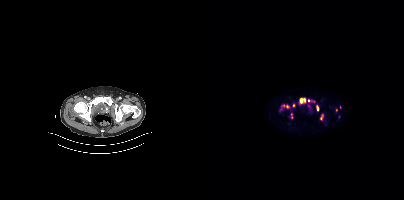
Findings: Coordinates are pixels of the whole 404×200 image, on the PET (right) panel. (showing 8 of 12 foci) PSMA-avid tumor lesion bounding boxes (x1, y1, x2, y2): x1=300 y1=98 x2=305 y2=103 / x1=317 y1=106 x2=318 y2=110. Small PSMA-avid foci (2 to 4 PET voxels across) near (center x, center y): (287, 106) / (291, 114) / (283, 105) / (336, 110) / (308, 100) / (293, 105).
Technique: Paired axial CT (left) and PSMA PET (right), 18F tracer.